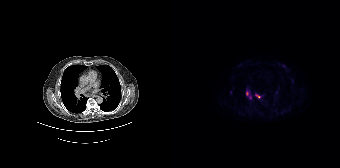
{"modality":"PSMA PET/CT","view":"axial","tracer":"18F","image_size":[340,168],"boxes_on":"pet_panel","coord_format":"x0,y0,x1,y1","partial":true,"lesion_bboxes":[[256,94,260,98]],"small_foci_centers":[[247,93]]}